modality: PSMA PET/CT | tracer: 18F-PSMA | view: axial | PET matrix: 200×200
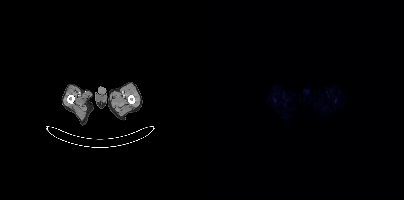
No PSMA-avid tumor lesions on this slice.